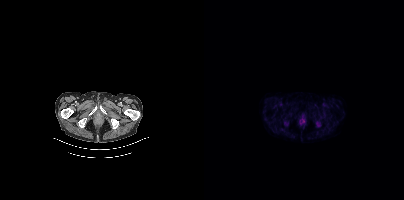
Negative for PSMA-avid disease on this slice.
modality: PSMA PET/CT | tracer: [18F]PSMA-1007 | view: axial | PET matrix: 200×200